Paired axial CT (left) and PSMA PET (right), [68Ga]Ga-PSMA-11 tracer. Acquired on Siemens Biograph mCT Flow 20. PET matrix 200×200, 4.1 mm in-plane voxel size.
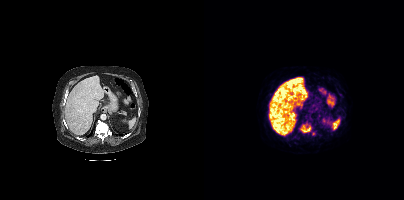
Coordinates are pixels of the whole 404×200 image, on the PET (right) panel. PSMA-avid tumor lesion bounding boxes:
| # | x0 | y0 | x1 | y1 |
|---|---|---|---|---|
| 1 | 300 | 125 | 310 | 132 |